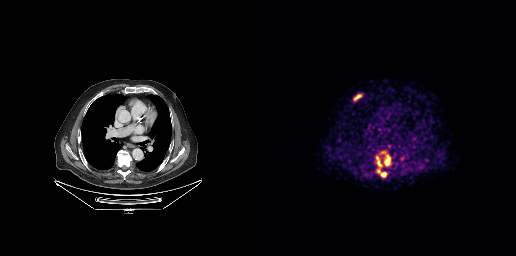
{"modality":"PSMA PET/CT","view":"axial","tracer":"68Ga-PSMA","image_size":[516,256],"boxes_on":"pet_panel","coord_format":"x0,y0,x1,y1","lesion_bboxes":[[376,156,386,177],[380,151,390,166],[354,94,361,100]]}